- Left: CT. Right: PSMA PET, same axial level, 18F tracer
- slice 91 of 413
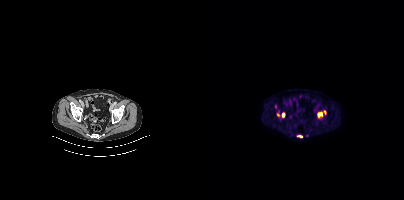
Findings: Coordinates are pixels of the whole 404×200 image, on the PET (right) panel. PSMA-avid tumor lesion bounding boxes (x0, y0)-(x1, y1): (317, 110)-(326, 117) / (282, 112)-(285, 117) / (297, 135)-(302, 137). Small PSMA-avid focus (2 to 4 PET voxels across) near (center x, center y): (278, 114).